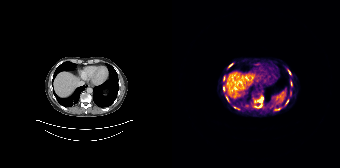
{"image_size":[340,168],"boxes_on":"pet_panel","coord_format":"x0,y0,x1,y1","partial":true,"lesion_bboxes":[[258,97,263,102],[225,95,229,102],[274,108,279,110],[223,87,225,91],[288,70,290,74]],"small_foci_centers":[[259,106],[230,65],[287,101],[234,107]],"modality":"PSMA PET/CT","view":"axial","tracer":"[68Ga]Ga-PSMA-11"}